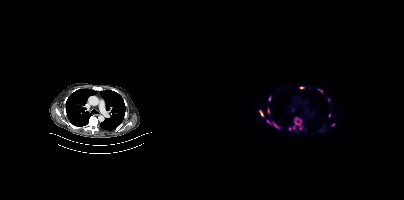
Left: CT. Right: PSMA PET, same axial level, [18F]PSMA-1007 tracer. Slice 288 of 387. PET matrix 200×200, 4.1 mm in-plane voxel size.
Coordinates are pixels of the whole 404×200 image, on the PET (right) panel. PSMA-avid tumor lesion bounding boxes (partial; 1 more focus not listed):
| # | x0 | y0 | x1 | y1 |
|---|---|---|---|---|
| 1 | 289 | 121 | 300 | 130 |
| 2 | 259 | 110 | 263 | 116 |
| 3 | 273 | 123 | 279 | 128 |
| 4 | 267 | 108 | 269 | 113 |
| 5 | 269 | 96 | 271 | 101 |
| 6 | 318 | 89 | 322 | 92 |
Small PSMA-avid foci (2 to 4 PET voxels across) near (center x, center y): (301, 87); (329, 115); (296, 118); (300, 120); (267, 121); (333, 124); (328, 99).